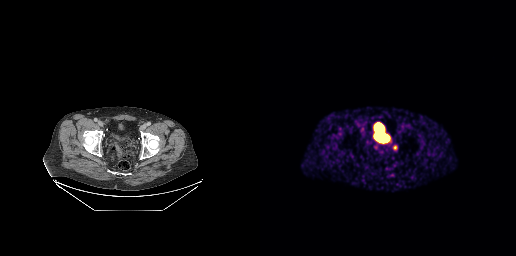
Paired axial CT (left) and PSMA PET (right), 68Ga tracer. PET matrix 256×256, 2.7 mm in-plane voxel size. No PSMA-avid tumor lesions on this slice.